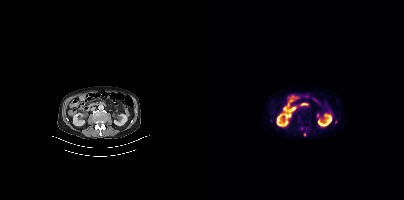
Left: CT. Right: PSMA PET, same axial level, 18F-PSMA tracer. Slice 218 of 466. PET matrix 200×200, 4.1 mm in-plane voxel size. Coordinates are pixels of the whole 404×200 image, on the PET (right) panel. (showing 1 of 2 foci) Small PSMA-avid focus (2 to 4 PET voxels across) near (center x, center y): (304, 134).